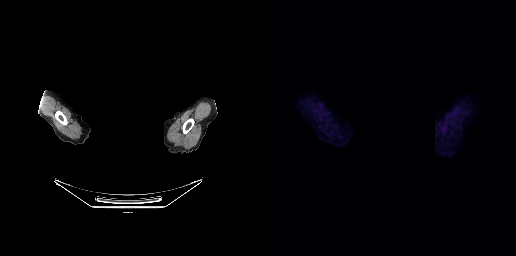
No tumor lesions annotated on this slice.
Head region blanked for anonymization (face removed).